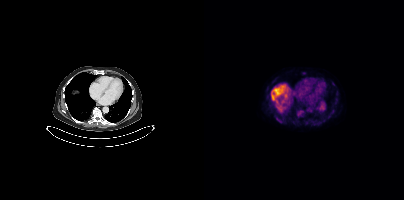
{"modality":"PSMA PET/CT","view":"axial","tracer":"[18F]PSMA-1007","image_size":[404,200],"boxes_on":"pet_panel","coord_format":"x0,y0,x1,y1","lesion_bboxes":[[272,90,277,96],[297,111,302,115]]}